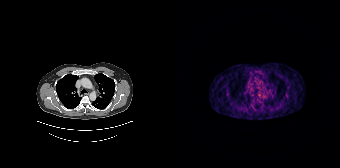
modality: PSMA PET/CT | tracer: 68Ga | view: axial | PET matrix: 168×168
No tumor lesions annotated on this slice.